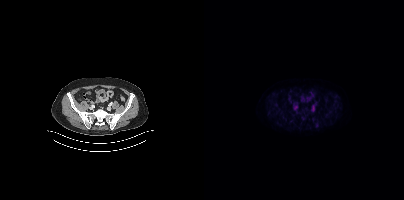
Coordinates are pixels of the whole 404×200 image, on the PET (right) panel. Small PSMA-avid focus (2 to 4 PET voxels across) near (center x, center y): (316, 125).